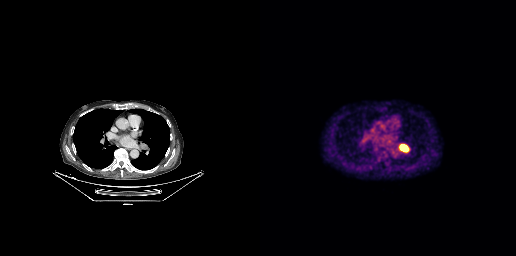
{"image_size":[516,256],"boxes_on":"pet_panel","coord_format":"x0,y0,x1,y1","lesion_bboxes":[[399,144,409,152]],"modality":"PSMA PET/CT","view":"axial","tracer":"18F"}